modality: PSMA PET/CT | tracer: 68Ga-PSMA | view: axial | PET matrix: 256×256
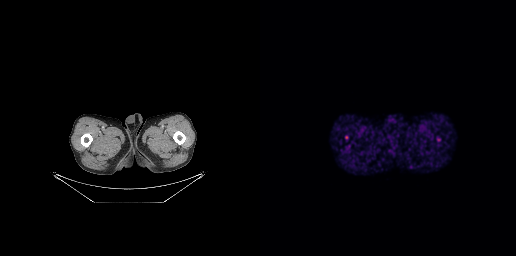
Coordinates are pixels of the whole 516×256 image, on the PET (right) panel. Small PSMA-avid foci (2 to 4 PET voxels across) near (center x, center y): (346, 137) (438, 139).